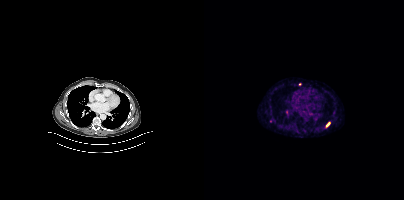
Left: CT. Right: PSMA PET, same axial level, 68Ga tracer. Acquired on Siemens Biograph mCT Flow 20. PET matrix 200×200, 4.1 mm in-plane voxel size.
Coordinates are pixels of the whole 404×200 image, on the PET (right) panel. PSMA-avid tumor lesion bounding boxes (partial; 1 more focus not listed):
| # | x0 | y0 | x1 | y1 |
|---|---|---|---|---|
| 1 | 326 | 122 | 329 | 126 |